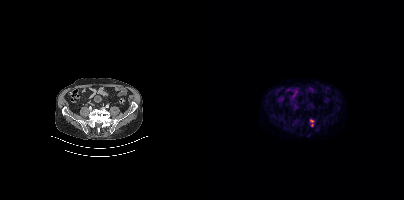
- Two-panel axial: CT | PSMA PET, 18F tracer
- acquired on Siemens Biograph mCT Flow 20
- slice 111 of 427
- PET matrix 200×200, 4.1 mm in-plane voxel size
Findings: Coordinates are pixels of the whole 404×200 image, on the PET (right) panel. (showing 1 of 2 foci) Small PSMA-avid focus (2 to 4 PET voxels across) near (center x, center y): (311, 120).